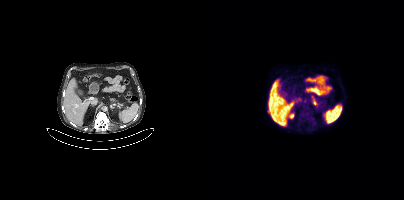
Coordinates are pixels of the whole 404×200 image, on the PET (right) panel. (showing 2 of 3 foci) Small PSMA-avid foci (2 to 4 PET voxels across) near (center x, center y): (302, 116) / (268, 112).